Two-panel axial: CT | PSMA PET, 68Ga-PSMA tracer. PET matrix 168×168, 4.1 mm in-plane voxel size.
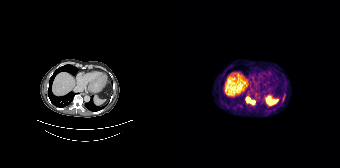
Coordinates are pixels of the whole 340×168 image, on the PET (right) panel. PSMA-avid tumor lesion bounding boxes:
| # | x0 | y0 | x1 | y1 |
|---|---|---|---|---|
| 1 | 246 | 97 | 250 | 102 |
Small PSMA-avid focus (2 to 4 PET voxels across) near (center x, center y): (253, 102).